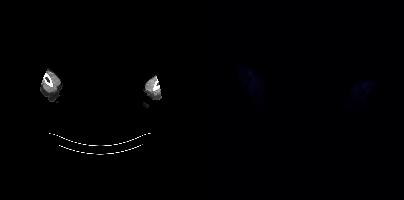
Technique: Paired axial CT (left) and PSMA PET (right), 18F-PSMA tracer. PET matrix 200×200, 4.1 mm in-plane voxel size.
Note: An anonymization step blacked out a rectangle over the head in this scan.
Findings: No PSMA-avid tumor lesions on this slice.